Technique: Left: CT. Right: PSMA PET, same axial level, 18F-PSMA tracer. slice 59 of 165. PET matrix 168×168, 4.1 mm in-plane voxel size.
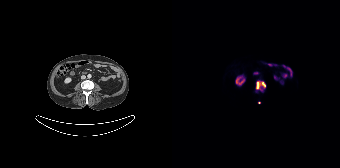
Findings: Coordinates are pixels of the whole 340×168 image, on the PET (right) panel. PSMA-avid tumor lesion bounding box (x1, y1, x2, y2): x1=256 y1=80 x2=265 y2=91. Small PSMA-avid focus (2 to 4 PET voxels across) near (center x, center y): (259, 102).